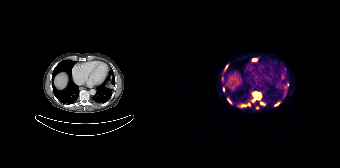
Left: CT. Right: PSMA PET, same axial level, 68Ga tracer. Acquired on Siemens Biograph 64-4R TruePoint. PET matrix 168×168, 4.1 mm in-plane voxel size. Coordinates are pixels of the whole 340×168 image, on the PET (right) panel. (showing 8 of 11 foci) PSMA-avid tumor lesion bounding boxes (x0, y0)-(x1, y1): (253, 92)-(261, 98) | (286, 83)-(288, 87). Small PSMA-avid foci (2 to 4 PET voxels across) near (center x, center y): (257, 107) | (254, 59) | (242, 105) | (229, 100) | (223, 89) | (278, 103).